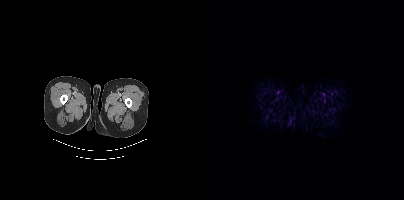
Technique: Two-panel axial: CT | PSMA PET, 18F-PSMA tracer. acquired on Siemens Biograph mCT Flow 20. PET matrix 200×200, 4.1 mm in-plane voxel size.
Findings: Negative for PSMA-avid disease on this slice.